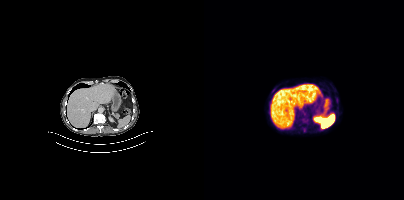
{"modality":"PSMA PET/CT","view":"axial","tracer":"18F","image_size":[404,200],"boxes_on":"pet_panel","coord_format":"x0,y0,x1,y1","lesion_bboxes":[],"small_foci_centers":[[304,120]]}